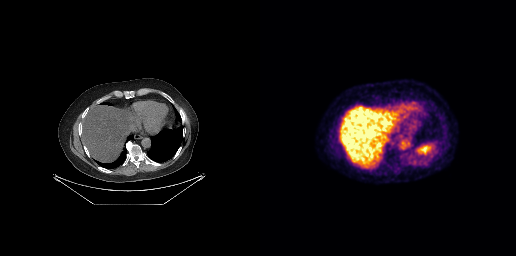
- Paired axial CT (left) and PSMA PET (right), [18F]PSMA-1007 tracer
- acquired on GE Discovery 690
- slice position z = -351 mm
Findings: Negative for PSMA-avid disease on this slice.